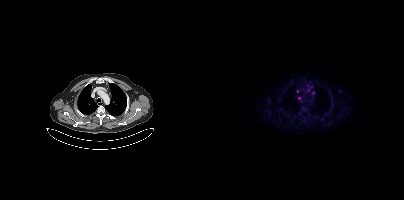
Technique: Paired axial CT (left) and PSMA PET (right), 18F tracer. PET matrix 200×200, 4.1 mm in-plane voxel size.
Findings: Coordinates are pixels of the whole 404×200 image, on the PET (right) panel. (showing 1 of 2 foci) PSMA-avid tumor lesion bounding box (x0, y0)-(x1, y1): (307, 84)-(311, 91).